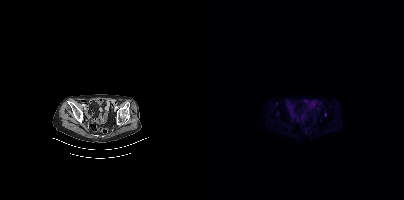
- Two-panel axial: CT | PSMA PET, 68Ga tracer
- acquired on Siemens Biograph mCT Flow 20
Findings: Coordinates are pixels of the whole 404×200 image, on the PET (right) panel. Small PSMA-avid focus (2 to 4 PET voxels across) near (center x, center y): (325, 114).